modality: PSMA PET/CT | tracer: 18F | view: axial
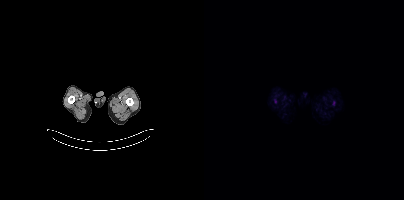
No PSMA-avid tumor lesions on this slice.